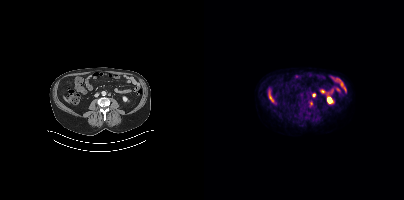
Technique: Paired axial CT (left) and PSMA PET (right), 18F tracer. acquired on Siemens Biograph mCT Flow 20. slice 158 of 411.
Findings: Coordinates are pixels of the whole 404×200 image, on the PET (right) panel. (showing 1 of 2 foci) Small PSMA-avid focus (2 to 4 PET voxels across) near (center x, center y): (313, 94).